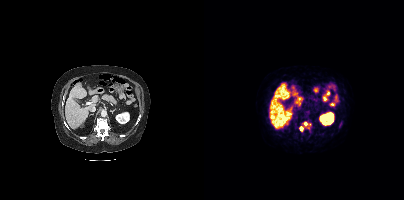
Coordinates are pixels of the whole 404×200 image, on the PET (right) panel. PSMA-avid tumor lesion bounding boxes:
| # | x0 | y0 | x1 | y1 |
|---|---|---|---|---|
| 1 | 303 | 121 | 310 | 128 |
| 2 | 299 | 126 | 303 | 130 |
Paired axial CT (left) and PSMA PET (right), [68Ga]Ga-PSMA-11 tracer. Acquired on Siemens Biograph mCT Flow 20. Slice 218 of 444. PET matrix 200×200, 4.1 mm in-plane voxel size.